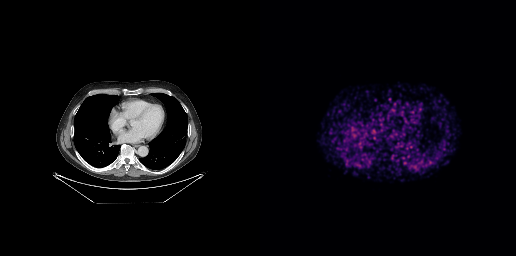
Negative for PSMA-avid disease on this slice. Two-panel axial: CT | PSMA PET, 68Ga-PSMA tracer. Slice position z = -491 mm.